Two-panel axial: CT | PSMA PET, 18F tracer. Slice 474 of 508. PET matrix 200×200, 4.1 mm in-plane voxel size. A rectangular block over the head has been blanked out for de-identification.
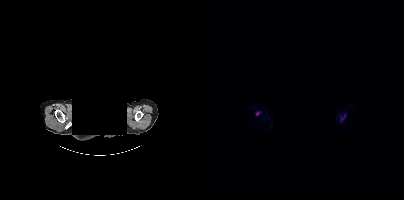
Coordinates are pixels of the whole 404×200 image, on the PET (right) panel. PSMA-avid tumor lesion bounding boxes:
| # | x0 | y0 | x1 | y1 |
|---|---|---|---|---|
| 1 | 341 | 116 | 345 | 120 |
Small PSMA-avid focus (2 to 4 PET voxels across) near (center x, center y): (257, 113).